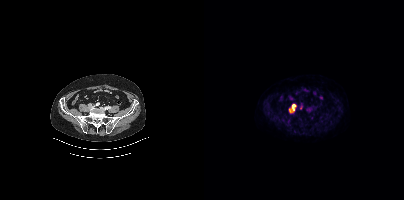
Coordinates are pixels of the whole 404×200 image, on the PET (right) panel. PSMA-avid tumor lesion bounding box (x1, y1, x2, y2): x1=292 y1=105 x2=295 y2=110. Small PSMA-avid focus (2 to 4 PET voxels across) near (center x, center y): (289, 110).